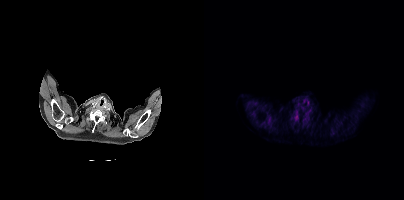
Two-panel axial: CT | PSMA PET, 18F-PSMA tracer. PET matrix 200×200, 4.1 mm in-plane voxel size. No tumor lesions annotated on this slice.